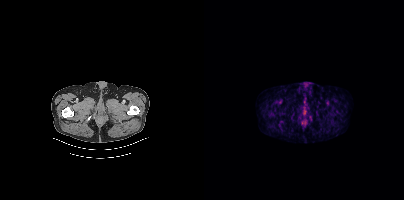
Technique: Left: CT. Right: PSMA PET, same axial level, 18F tracer.
Findings: This slice has no annotated PSMA-avid lesion.